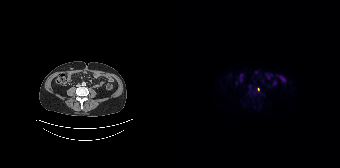
- Paired axial CT (left) and PSMA PET (right), [18F]PSMA-1007 tracer
- acquired on Siemens Biograph 64-4R TruePoint
Findings: Coordinates are pixels of the whole 340×168 image, on the PET (right) panel. Small PSMA-avid focus (2 to 4 PET voxels across) near (center x, center y): (258, 89).